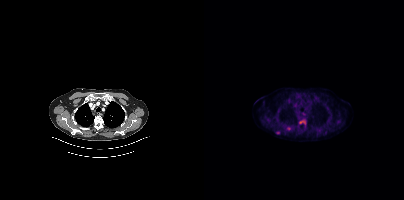
Coordinates are pixels of the whole 404×200 image, on the PET (right) panel. PSMA-avid tumor lesion bounding boxes (x1, y1, x2, y2): x1=299 y1=120 x2=305 y2=124 / x1=276 y1=131 x2=280 y2=134. Small PSMA-avid focus (2 to 4 PET voxels across) near (center x, center y): (288, 127).